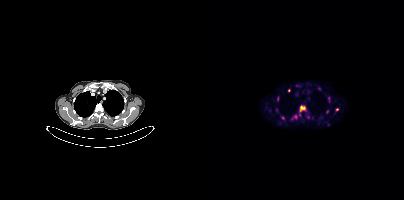
Coordinates are pixels of the whole 404×200 image, on the PET (right) panel. (showing 11 of 12 foci) PSMA-avid tumor lesion bounding boxes (x0, y0)-(x1, y1): (299, 105)-(306, 112); (292, 115)-(297, 119); (335, 108)-(339, 111); (328, 97)-(330, 102); (277, 96)-(278, 100). Small PSMA-avid foci (2 to 4 PET voxels across) near (center x, center y): (282, 117); (289, 90); (327, 111); (276, 110); (299, 114); (308, 116).